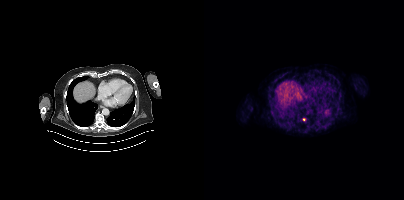
Coordinates are pixels of the whole 404×200 image, on the PET (right) panel. Small PSMA-avid focus (2 to 4 PET voxels across) near (center x, center y): (304, 119). Paired axial CT (left) and PSMA PET (right), 68Ga tracer.